Left: CT. Right: PSMA PET, same axial level, 18F-PSMA tracer. PET matrix 200×200, 4.1 mm in-plane voxel size.
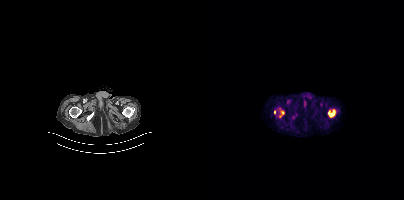
Coordinates are pixels of the whole 404×200 image, on the PET (right) panel. PSMA-avid tumor lesion bounding boxes (partial; 1 more focus not listed):
| # | x0 | y0 | x1 | y1 |
|---|---|---|---|---|
| 1 | 279 | 111 | 284 | 117 |
| 2 | 274 | 110 | 275 | 114 |
Small PSMA-avid focus (2 to 4 PET voxels across) near (center x, center y): (293, 117).